Two-panel axial: CT | PSMA PET, 18F tracer.
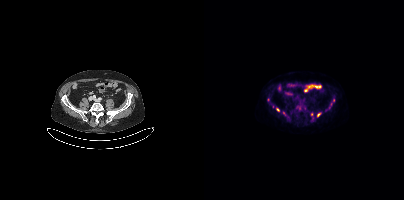
Coordinates are pixels of the whole 404×200 image, on the PET (right) panel. (showing 3 of 6 foci) Small PSMA-avid foci (2 to 4 PET voxels across) near (center x, center y): (277, 109) / (268, 99) / (318, 114).